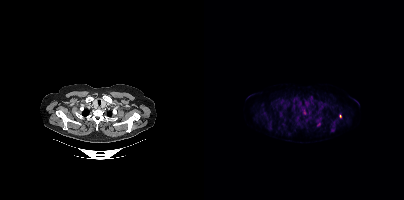
Coordinates are pixels of the whole 404×200 image, on the PET (right) panel. (showing 9 of 10 foci) PSMA-avid tumor lesion bounding boxes (x1, y1, x2, y2): x1=331 y1=125 x2=335 y2=131 | x1=334 y1=119 x2=338 y2=123 | x1=302 y1=109 x2=306 y2=114 | x1=295 y1=117 x2=299 y2=120. Small PSMA-avid foci (2 to 4 PET voxels across) near (center x, center y): (318, 124) | (312, 98) | (296, 98) | (340, 116) | (322, 117). Paired axial CT (left) and PSMA PET (right), 18F tracer. Slice position z = -793 mm.